- Two-panel axial: CT | PSMA PET, 18F-PSMA tracer
- slice position z = -1015 mm
- PET matrix 200×200, 4.1 mm in-plane voxel size
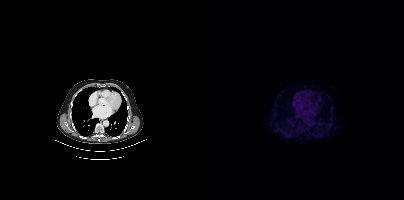
Findings: Coordinates are pixels of the whole 404×200 image, on the PET (right) panel. Small PSMA-avid focus (2 to 4 PET voxels across) near (center x, center y): (330, 123).